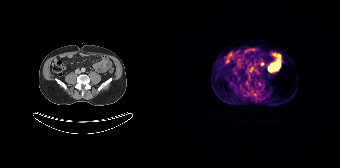
Coordinates are pixels of the whole 340×168 image, on the PET (right) panel. Small PSMA-avid focus (2 to 4 PET voxels across) near (center x, center y): (251, 68). Left: CT. Right: PSMA PET, same axial level, [68Ga]Ga-PSMA-11 tracer. Slice 205 of 315.